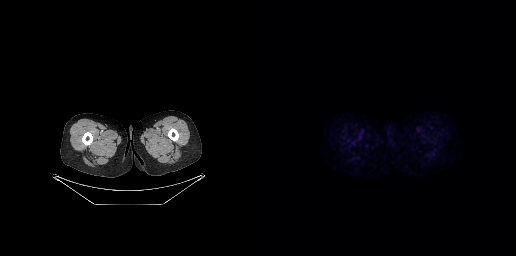
Two-panel axial: CT | PSMA PET, [18F]PSMA-1007 tracer. Slice position z = -822 mm. This slice has no annotated PSMA-avid lesion.